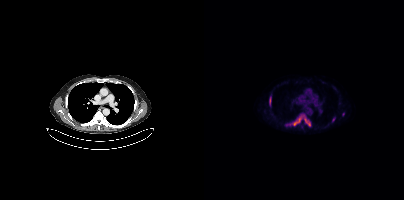
Paired axial CT (left) and PSMA PET (right), [18F]PSMA-1007 tracer. Slice position z = -542 mm.
Coordinates are pixels of the whole 404×200 image, on the PET (right) panel. PSMA-avid tumor lesion bounding boxes (partial; 1 more focus not listed):
| # | x0 | y0 | x1 | y1 |
|---|---|---|---|---|
| 1 | 293 | 116 | 303 | 125 |
| 2 | 304 | 117 | 310 | 126 |
| 3 | 269 | 97 | 271 | 105 |
Small PSMA-avid foci (2 to 4 PET voxels across) near (center x, center y): (343, 114); (333, 119).